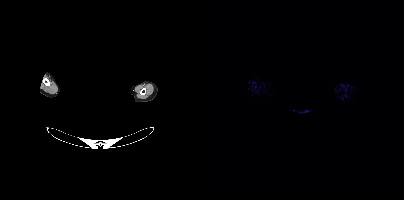
{"image_size":[404,200],"boxes_on":"pet_panel","coord_format":"x0,y0,x1,y1","psma_avid_lesions":false,"deidentification":"head region blanked (face removed)","modality":"PSMA PET/CT","view":"axial","tracer":"18F-PSMA"}